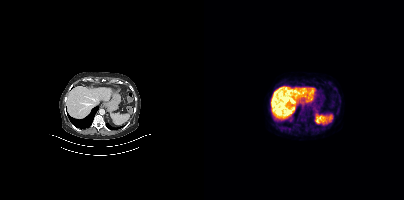
This slice has no annotated PSMA-avid lesion.